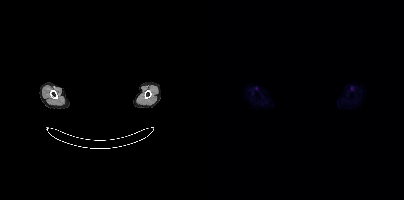
{"modality":"PSMA PET/CT","view":"axial","tracer":"18F-PSMA","image_size":[404,200],"boxes_on":"pet_panel","coord_format":"x0,y0,x1,y1","psma_avid_lesions":false,"deidentification":"head region blacked out before release"}